Two-panel axial: CT | PSMA PET, 18F tracer. Acquired on Siemens Biograph mCT Flow 20.
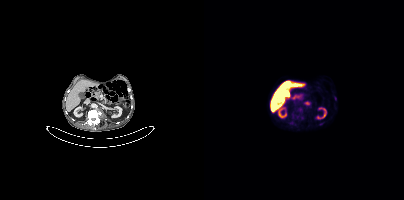
Coordinates are pixels of the whole 404×200 image, on the PET (right) panel. Small PSMA-avid focus (2 to 4 PET voxels across) near (center x, center y): (335, 98).